Technique: Paired axial CT (left) and PSMA PET (right), 18F tracer. acquired on Siemens Biograph mCT Flow 20.
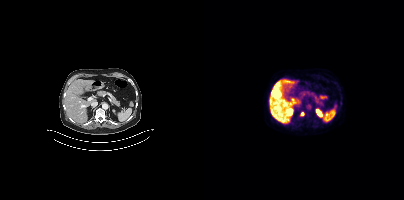
Findings: Coordinates are pixels of the whole 404×200 image, on the PET (right) panel. (showing 1 of 2 foci) Small PSMA-avid focus (2 to 4 PET voxels across) near (center x, center y): (302, 113).